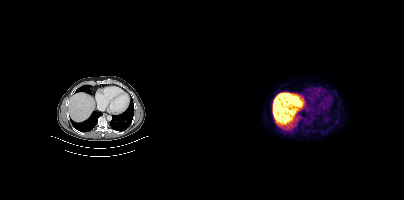
- Left: CT. Right: PSMA PET, same axial level, 18F tracer
- slice 258 of 417
- PET matrix 200×200, 4.1 mm in-plane voxel size
Findings: No tumor lesions annotated on this slice.